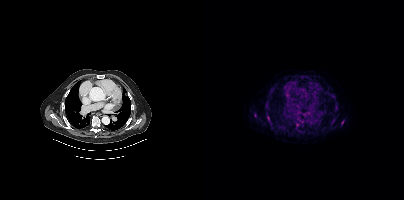
Findings: Coordinates are pixels of the whole 404×200 image, on the PET (right) panel. (showing 4 of 6 foci) Small PSMA-avid foci (2 to 4 PET voxels across) near (center x, center y): (268, 117) | (297, 125) | (255, 115) | (342, 122).
- Paired axial CT (left) and PSMA PET (right), [18F]PSMA-1007 tracer
- slice position z = -463 mm
- PET matrix 200×200, 4.1 mm in-plane voxel size